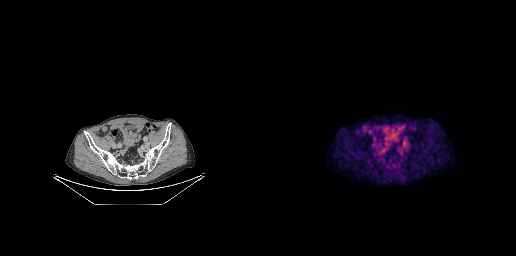
Coordinates are pixels of the whole 516×256 image, on the PET (right) panel. Small PSMA-avid focus (2 to 4 PET voxels across) near (center x, center y): (403, 142).